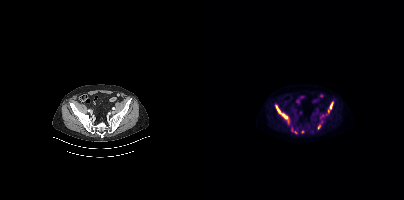
Findings: Coordinates are pixels of the whole 404×200 image, on the PET (right) panel. (showing 6 of 7 foci) PSMA-avid tumor lesion bounding boxes (x0, y0)-(x1, y1): (275, 105)-(288, 119); (291, 127)-(297, 133); (330, 102)-(333, 108); (318, 125)-(320, 129). Small PSMA-avid foci (2 to 4 PET voxels across) near (center x, center y): (328, 111); (302, 132).
Technique: Two-panel axial: CT | PSMA PET, 18F tracer. acquired on Siemens Biograph mCT Flow 20. PET matrix 200×200, 4.1 mm in-plane voxel size.